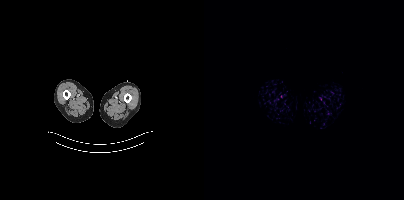
{"modality":"PSMA PET/CT","view":"axial","tracer":"18F-PSMA","image_size":[404,200],"boxes_on":"pet_panel","coord_format":"x0,y0,x1,y1","psma_avid_lesions":false}